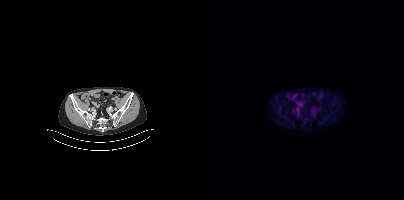
Paired axial CT (left) and PSMA PET (right), [18F]PSMA-1007 tracer. Only PSMA-avid lesion pieces thinner than 2 PET voxels on this slice (not listed).